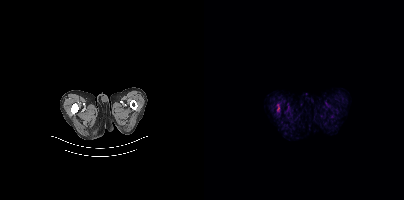
{"modality":"PSMA PET/CT","view":"axial","tracer":"[18F]PSMA-1007","image_size":[404,200],"boxes_on":"pet_panel","coord_format":"x0,y0,x1,y1","lesion_bboxes":[[277,104,279,111]]}